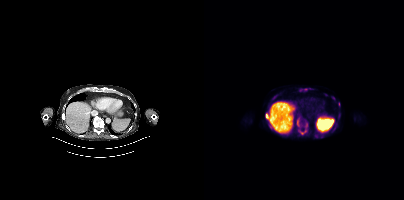
modality: PSMA PET/CT | tracer: 18F-PSMA | view: axial
Coordinates are pixels of the whole 404×200 image, on the PET (right) panel. (showing 8 of 12 foci) PSMA-avid tumor lesion bounding boxes (x0, y0)-(x1, y1): (298, 129)-(307, 135) | (266, 114)-(269, 120) | (297, 118)-(299, 125). Small PSMA-avid foci (2 to 4 PET voxels across) near (center x, center y): (274, 96) | (333, 98) | (305, 89) | (315, 135) | (321, 136).